Technique: Left: CT. Right: PSMA PET, same axial level, 18F tracer. acquired on Siemens Biograph mCT Flow 20. PET matrix 200×200, 4.1 mm in-plane voxel size.
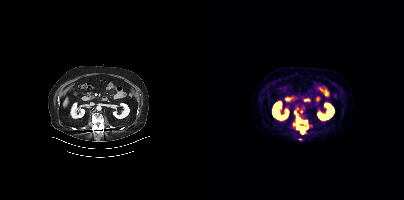
Findings: Coordinates are pixels of the whole 404×200 image, on the PET (right) panel. (showing 4 of 5 foci) PSMA-avid tumor lesion bounding boxes (x0,y0,x1,y1): [294,123,305,133]; [296,117,307,123]. Small PSMA-avid foci (2 to 4 PET voxels across) near (center x, center y): (301, 111); (295, 111).